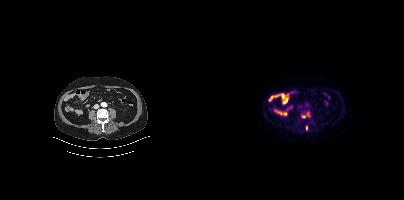
Two-panel axial: CT | PSMA PET, 18F-PSMA tracer. PET matrix 200×200, 4.1 mm in-plane voxel size. Coordinates are pixels of the whole 404×200 image, on the PET (right) panel. Small PSMA-avid foci (2 to 4 PET voxels across) near (center x, center y): (306, 128) | (303, 116).